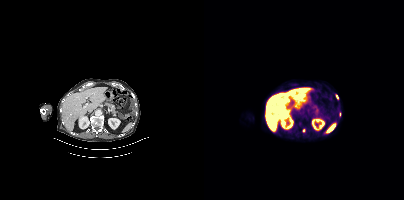
Coordinates are pixels of the whole 404×200 image, on the PET (right) panel. PSMA-avid tumor lesion bounding boxes:
| # | x0 | y0 | x1 | y1 |
|---|---|---|---|---|
| 1 | 335 | 94 | 338 | 99 |
| 2 | 339 | 112 | 341 | 116 |
Small PSMA-avid focus (2 to 4 PET voxels across) near (center x, center y): (303, 130).
Two-panel axial: CT | PSMA PET, 18F tracer.